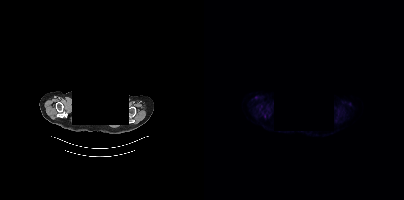
Coordinates are pixels of the whole 404×200 image, on the PET (right) panel. Small PSMA-avid focus (2 to 4 PET voxels across) near (center x, center y): (264, 116).
Facial anatomy redacted by setting a rectangular region of the head to black.